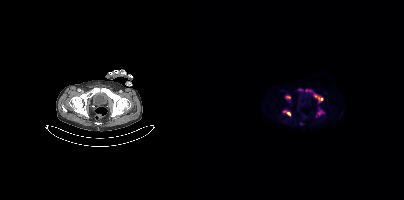
Coordinates are pixels of the whole 404×200 image, on the PET (right) panel. (showing 5 of 7 foci) PSMA-avid tumor lesion bounding boxes (x0,y0,x1,y1): [314,94,323,102] [283,110,290,115] [285,95,290,99] [317,110,323,115]. Small PSMA-avid focus (2 to 4 PET voxels across) near (center x, center y): (306, 90). Two-panel axial: CT | PSMA PET, [18F]PSMA-1007 tracer.